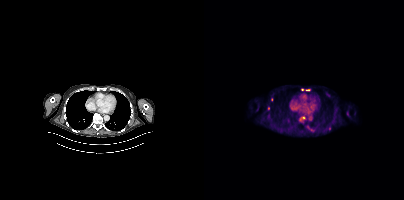
Coordinates are pixels of the whole 404×200 image, on the PET (right) panel. (showing 2 of 4 foci) Small PSMA-avid foci (2 to 4 PET voxels across) near (center x, center y): (307, 89); (302, 89).
modality: PSMA PET/CT | tracer: [18F]PSMA-1007 | view: axial | PET matrix: 200×200